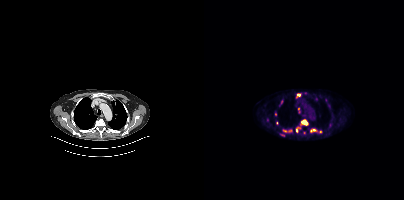
Coordinates are pixels of the whole 404×200 image, on the PET (right) panel. PSMA-avid tumor lesion bounding boxes (partial; 4 more foci not listed):
| # | x0 | y0 | x1 | y1 |
|---|---|---|---|---|
| 1 | 300 | 119 | 308 | 125 |
| 2 | 283 | 129 | 291 | 132 |
| 3 | 296 | 127 | 300 | 131 |
Small PSMA-avid foci (2 to 4 PET voxels across) near (center x, center y): (298, 94); (314, 129); (298, 108); (276, 123).
Left: CT. Right: PSMA PET, same axial level, 18F tracer. PET matrix 200×200, 4.1 mm in-plane voxel size.